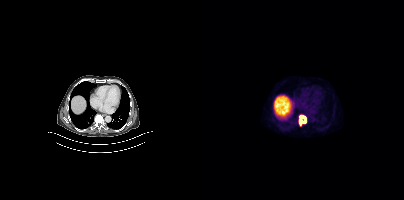
Coordinates are pixels of the whole 404×200 image, on the PET (right) panel. PSMA-avid tumor lesion bounding box (x0, y0)-(x1, y1): (298, 114)-(306, 126).